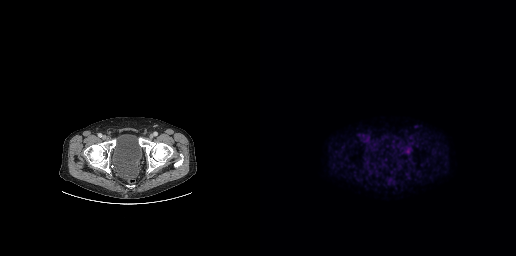
Findings: Coordinates are pixels of the whole 516×256 image, on the PET (right) panel. PSMA-avid tumor lesion bounding box (x0, y0)-(x1, y1): (405, 146)-(412, 153).
Technique: Left: CT. Right: PSMA PET, same axial level, 18F tracer.